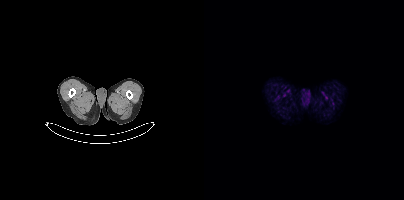
No tumor lesions annotated on this slice.
modality: PSMA PET/CT | tracer: 18F | view: axial | PET matrix: 200×200